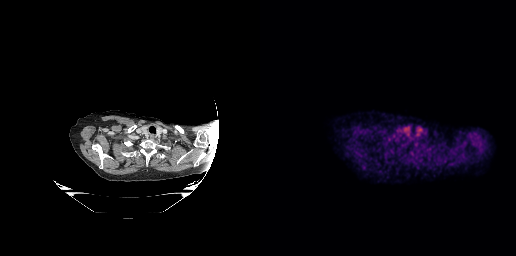
No PSMA-avid tumor lesions on this slice.
modality: PSMA PET/CT | tracer: [18F]PSMA-1007 | view: axial